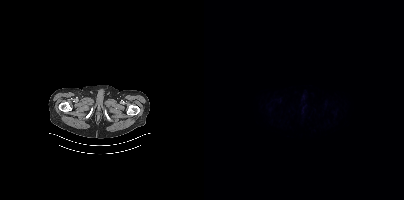
- Paired axial CT (left) and PSMA PET (right), [18F]PSMA-1007 tracer
- acquired on Siemens Biograph mCT Flow 20
Findings: Negative for PSMA-avid disease on this slice.